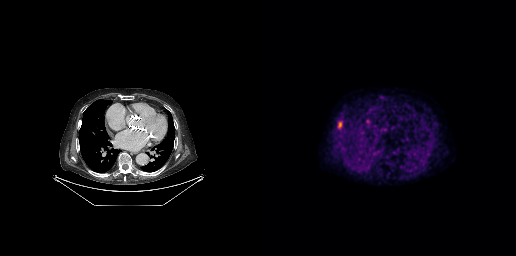
Two-panel axial: CT | PSMA PET, [18F]PSMA-1007 tracer. Acquired on GE Discovery 690.
Coordinates are pixels of the whole 516×256 image, on the PET (right) panel. PSMA-avid tumor lesion bounding boxes:
| # | x0 | y0 | x1 | y1 |
|---|---|---|---|---|
| 1 | 338 | 121 | 342 | 128 |
| 2 | 380 | 96 | 384 | 98 |